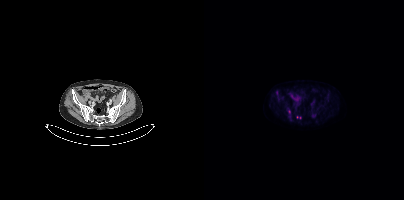
Left: CT. Right: PSMA PET, same axial level, 18F-PSMA tracer. Coordinates are pixels of the whole 404×200 image, on the PET (right) panel. (showing 1 of 3 foci) Small PSMA-avid focus (2 to 4 PET voxels across) near (center x, center y): (289, 111).